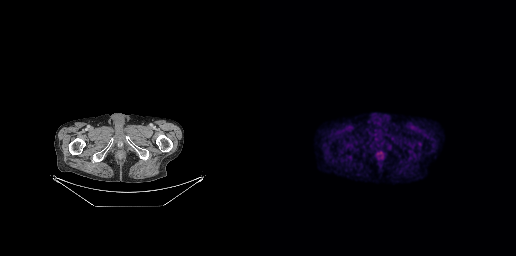
modality: PSMA PET/CT | tracer: 18F-PSMA | view: axial | PET matrix: 256×256
Negative for PSMA-avid disease on this slice.